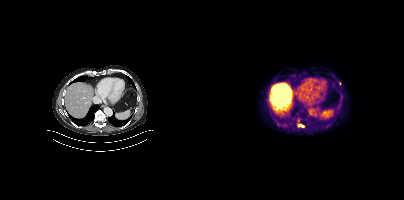
Coordinates are pixels of the whole 404×200 image, on the PET (right) panel. PSMA-avid tumor lesion bounding box (x1, y1, x2, y2): x1=298 y1=124 x2=304 y2=127. Small PSMA-avid focus (2 to 4 PET voxels across) near (center x, center y): (340, 83).